Left: CT. Right: PSMA PET, same axial level, 18F tracer.
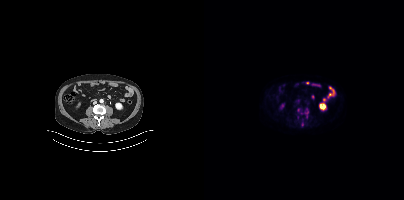
Coordinates are pixels of the whole 404×200 image, on the PET (right) panel. (showing 1 of 2 foci) Small PSMA-avid focus (2 to 4 PET voxels across) near (center x, center y): (307, 112).